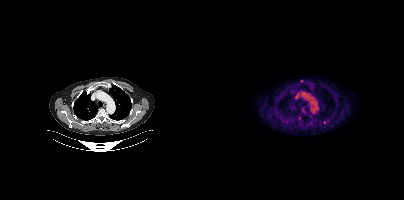
- Paired axial CT (left) and PSMA PET (right), 18F-PSMA tracer
Findings: Coordinates are pixels of the whole 404×200 image, on the PET (right) panel. (showing 1 of 2 foci) Small PSMA-avid focus (2 to 4 PET voxels across) near (center x, center y): (301, 80).